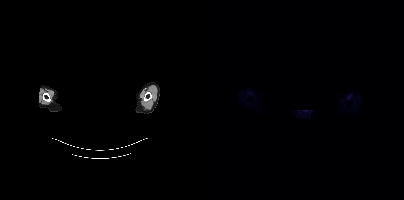
{"modality":"PSMA PET/CT","view":"axial","tracer":"[68Ga]Ga-PSMA-11","image_size":[404,200],"boxes_on":"pet_panel","coord_format":"x0,y0,x1,y1","psma_avid_lesions":false,"deidentification":"facial region redacted"}